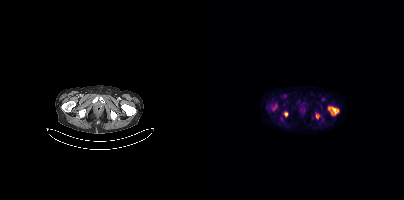
Technique: Paired axial CT (left) and PSMA PET (right), [18F]PSMA-1007 tracer. PET matrix 200×200, 4.1 mm in-plane voxel size.
Findings: Coordinates are pixels of the whole 404×200 image, on the PET (right) panel. PSMA-avid tumor lesion bounding boxes (x1, y1, x2, y2): x1=328 y1=106 x2=338 y2=115; x1=283 y1=112 x2=288 y2=116; x1=316 y1=114 x2=318 y2=118; x1=273 y1=104 x2=276 y2=109.